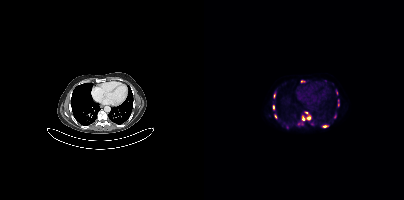
Coordinates are pixels of the whole 404×200 image, on the PET (right) panel. (showing 7 of 11 foci) PSMA-avid tumor lesion bounding boxes (x0, y0)-(x1, y1): (302, 116)-(310, 120) / (323, 125)-(328, 127). Small PSMA-avid foci (2 to 4 PET voxels across) near (center x, center y): (273, 106) / (302, 81) / (338, 104) / (275, 116) / (306, 113).